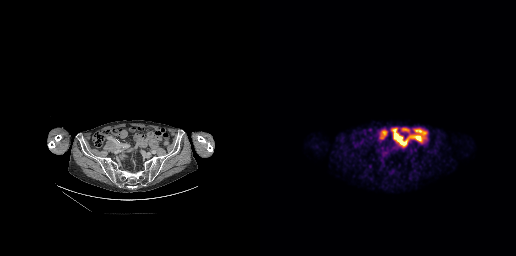
Findings: No tumor lesions annotated on this slice.
Technique: Left: CT. Right: PSMA PET, same axial level, 18F tracer. acquired on GE Discovery 690. slice position z = -600 mm.